Paired axial CT (left) and PSMA PET (right), 18F-PSMA tracer.
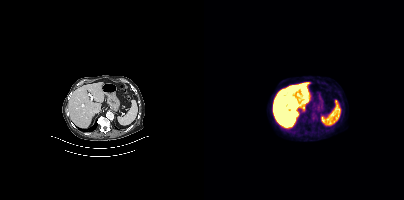
This slice has no annotated PSMA-avid lesion.